Two-panel axial: CT | PSMA PET, [18F]PSMA-1007 tracer. PET matrix 200×200, 4.1 mm in-plane voxel size.
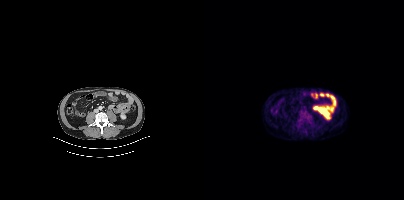
Coordinates are pixels of the whole 404×200 image, on the PET (right) panel. PSMA-avid tumor lesion bounding boxes:
| # | x0 | y0 | x1 | y1 |
|---|---|---|---|---|
| 1 | 299 | 111 | 310 | 123 |